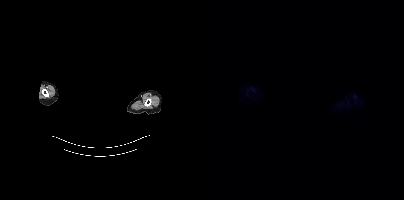
Paired axial CT (left) and PSMA PET (right), 18F tracer. Slice 426 of 444. Face de-identified by blanking a block of the head. No PSMA-avid tumor lesions on this slice.